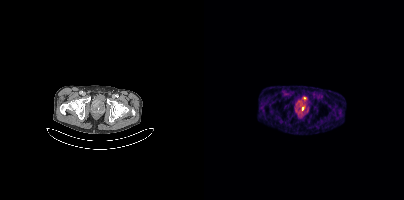
Findings: No PSMA-avid tumor lesions on this slice.
Technique: Paired axial CT (left) and PSMA PET (right), [68Ga]Ga-PSMA-11 tracer.